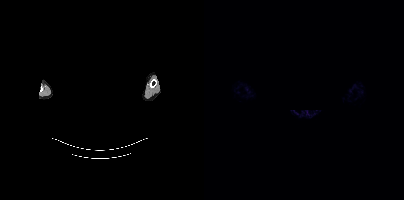
Technique: Paired axial CT (left) and PSMA PET (right), 68Ga tracer.
Note: A rectangular block over the head has been blanked out for de-identification.
Findings: Negative for PSMA-avid disease on this slice.